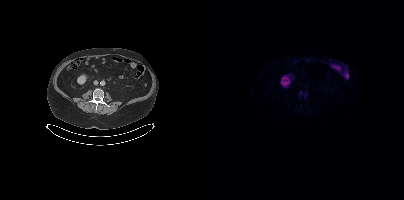
No PSMA-avid tumor lesions on this slice.